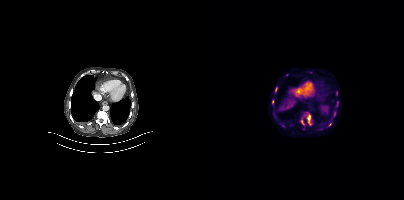
{"modality":"PSMA PET/CT","view":"axial","tracer":"18F-PSMA","image_size":[404,200],"boxes_on":"pet_panel","coord_format":"x0,y0,x1,y1","lesion_bboxes":[[300,111,312,130],[272,109,275,115],[336,101,338,106],[275,87,277,92],[334,111,336,116],[272,100,273,104]],"small_foci_centers":[[329,124],[310,72],[287,75],[336,92]]}